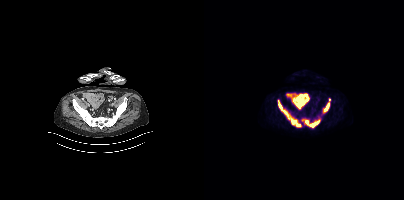
- Left: CT. Right: PSMA PET, same axial level, 18F tracer
- PET matrix 200×200, 4.1 mm in-plane voxel size
Findings: Coordinates are pixels of the whole 404×200 image, on the PET (right) panel. (showing 3 of 5 foci) PSMA-avid tumor lesion bounding boxes (x1, y1, x2, y2): x1=278 y1=103 x2=300 y2=126 / x1=305 y1=120 x2=319 y2=127 / x1=323 y1=103 x2=329 y2=112.